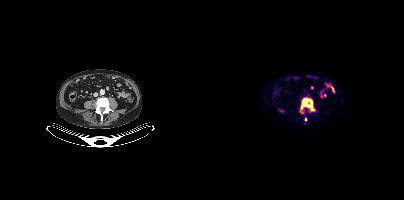
Coordinates are pixels of the whole 404×200 image, on the PET (right) panel. PSMA-avid tumor lesion bounding box (x1, y1, x2, y2): x1=300 y1=98 x2=313 y2=111. Small PSMA-avid focus (2 to 4 PET voxels across) near (center x, center y): (305, 119).